Left: CT. Right: PSMA PET, same axial level, 68Ga tracer. Slice position z = -1148 mm.
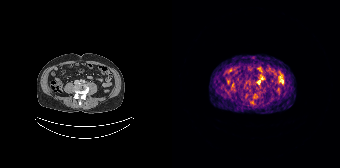
Coordinates are pixels of the whole 340×168 image, on the PET (right) panel. Small PSMA-avid focus (2 to 4 PET voxels across) near (center x, center y): (258, 82).